Technique: Paired axial CT (left) and PSMA PET (right), 18F-PSMA tracer. slice 73 of 407.
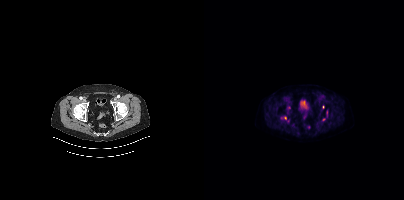
Findings: Coordinates are pixels of the whole 404×200 image, on the PET (right) panel. (showing 1 of 3 foci) Small PSMA-avid focus (2 to 4 PET voxels across) near (center x, center y): (323, 119).